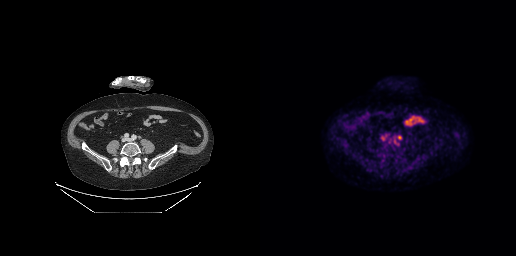
{"modality":"PSMA PET/CT","view":"axial","tracer":"18F","image_size":[516,256],"boxes_on":"pet_panel","coord_format":"x0,y0,x1,y1","partial":true,"lesion_bboxes":[],"small_foci_centers":[[399,137],[394,141]]}